modality: PSMA PET/CT | tracer: 18F-PSMA | view: axial
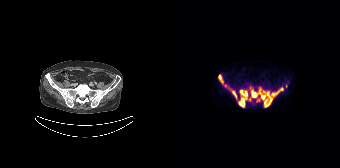
Coordinates are pixels of the whole 340×168 image, on the PET (right) panel. (showing 3 of 4 foci) PSMA-avid tumor lesion bounding boxes (x0, y0)-(x1, y1): (238, 87)-(283, 107); (218, 75)-(228, 88); (231, 90)-(237, 99).